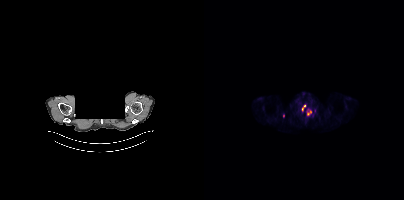
{"modality":"PSMA PET/CT","view":"axial","tracer":"[18F]PSMA-1007","image_size":[404,200],"boxes_on":"pet_panel","coord_format":"x0,y0,x1,y1","lesion_bboxes":[[306,108,311,115],[302,105,305,110]],"small_foci_centers":[[314,110],[283,116]],"redaction":"rectangular block over head set to black"}